- Paired axial CT (left) and PSMA PET (right), 18F tracer
- slice 283 of 425
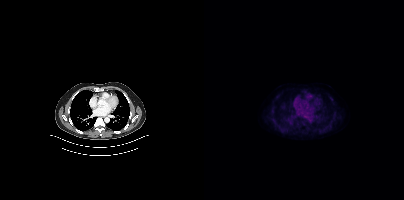
Findings: This slice has no annotated PSMA-avid lesion.